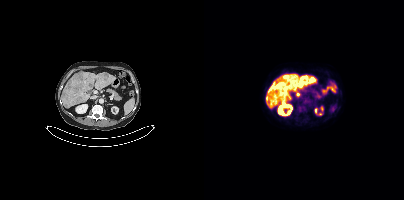
Technique: Paired axial CT (left) and PSMA PET (right), 18F-PSMA tracer. acquired on Siemens Biograph mCT Flow 20.
Findings: Coordinates are pixels of the whole 404×200 image, on the PET (right) panel. PSMA-avid tumor lesion bounding boxes (x1, y1, x2, y2): x1=276 y1=82 x2=281 y2=88 / x1=302 y1=76 x2=306 y2=80. Small PSMA-avid foci (2 to 4 PET voxels across) near (center x, center y): (293, 82) / (298, 94).